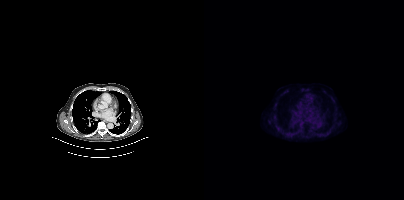
- Left: CT. Right: PSMA PET, same axial level, 18F tracer
- PET matrix 200×200, 4.1 mm in-plane voxel size
Findings: Coordinates are pixels of the whole 404×200 image, on the PET (right) panel. Small PSMA-avid focus (2 to 4 PET voxels across) near (center x, center y): (275, 104).